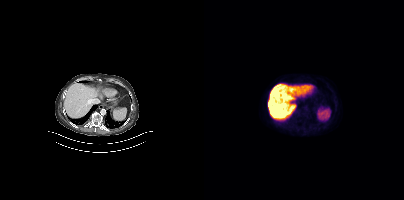
No tumor lesions annotated on this slice.